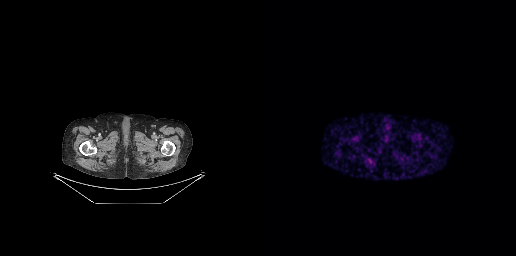
Two-panel axial: CT | PSMA PET, 68Ga-PSMA tracer. PET matrix 256×256, 2.7 mm in-plane voxel size. Negative for PSMA-avid disease on this slice.